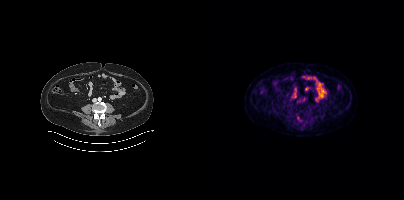
{"modality":"PSMA PET/CT","view":"axial","tracer":"[18F]PSMA-1007","image_size":[404,200],"boxes_on":"pet_panel","coord_format":"x0,y0,x1,y1","psma_avid_lesions":false}